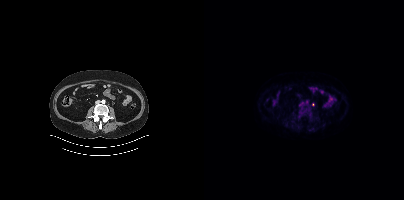
{"modality":"PSMA PET/CT","view":"axial","tracer":"18F","image_size":[404,200],"boxes_on":"pet_panel","coord_format":"x0,y0,x1,y1","partial":true,"lesion_bboxes":[]}